Paired axial CT (left) and PSMA PET (right), 18F tracer. Acquired on Siemens Biograph mCT Flow 20.
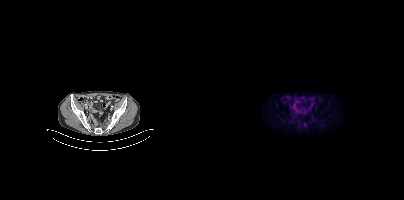
Only PSMA-avid lesion pieces thinner than 2 PET voxels on this slice (not listed).